modality: PSMA PET/CT | tracer: 18F | view: axial
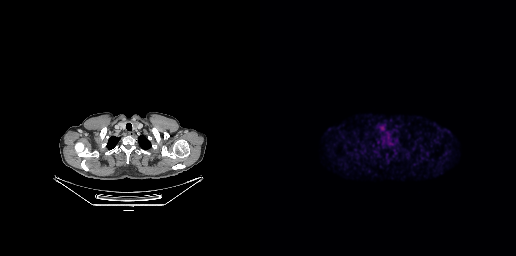
No PSMA-avid tumor lesions on this slice.